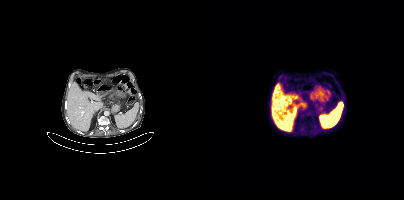
No tumor lesions annotated on this slice.